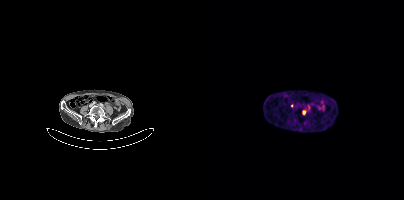
Paired axial CT (left) and PSMA PET (right), 68Ga-PSMA tracer.
Coordinates are pixels of the whole 404×200 image, on the PET (right) panel. PSMA-avid tumor lesion bounding boxes:
| # | x0 | y0 | x1 | y1 |
|---|---|---|---|---|
| 1 | 302 | 110 | 305 | 114 |